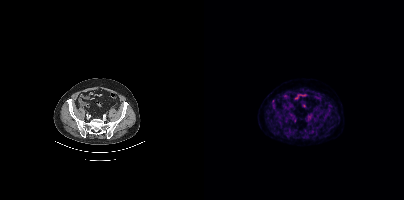
Findings: Negative for PSMA-avid disease on this slice.
Technique: Left: CT. Right: PSMA PET, same axial level, 18F tracer. slice 132 of 448. PET matrix 200×200, 4.1 mm in-plane voxel size.